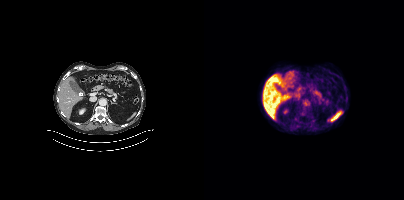
Findings: Negative for PSMA-avid disease on this slice.
Technique: Two-panel axial: CT | PSMA PET, 18F tracer. PET matrix 200×200, 4.1 mm in-plane voxel size.